Technique: Two-panel axial: CT | PSMA PET, 18F tracer. slice 373 of 464. PET matrix 200×200, 4.1 mm in-plane voxel size.
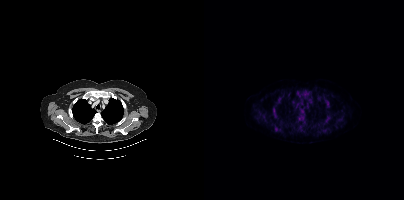
Findings: Coordinates are pixels of the whole 404×200 image, on the PET (right) panel. (showing 10 of 11 foci) PSMA-avid tumor lesion bounding boxes (x0,y0,x1,y1): [296,91,311,97], [272,107,277,116], [299,115,303,121], [326,101,329,106], [323,95,326,100]. Small PSMA-avid foci (2 to 4 PET voxels across) near (center x, center y): (275, 129), (263, 116), (279, 100), (329, 117), (321, 123).